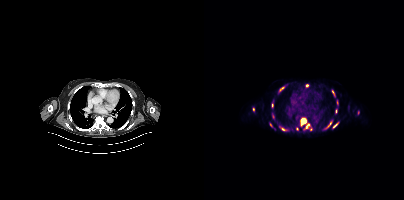
modality: PSMA PET/CT | tracer: 18F | view: axial | PET matrix: 200×200
Coordinates are pixels of the whole 404×200 image, on the PET (right) panel. (showing 15 of 18 foci) PSMA-avid tumor lesion bounding boxes (x0,y0,x1,y1): [300,118,306,125] [305,123,309,128] [333,122,338,127] [281,127,286,130] [272,113,274,118] [328,121,332,125] [280,87,284,90] [332,90,334,95] [335,109,337,113]. Small PSMA-avid foci (2 to 4 PET voxels across) near (center x, center y): (297, 128) (307, 85) (337, 102) (253, 109) (310, 129) (272, 105).